Two-panel axial: CT | PSMA PET, 18F-PSMA tracer. Acquired on Siemens Biograph mCT Flow 20.
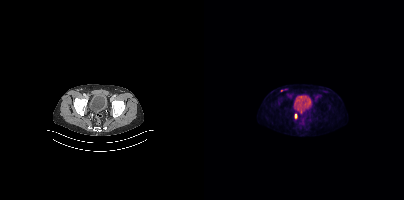
Coordinates are pixels of the whole 404×200 image, on the PET (right) panel. (showing 2 of 3 foci) PSMA-avid tumor lesion bounding box (x0,y0,x1,y1): [295,114,296,118]. Small PSMA-avid focus (2 to 4 PET voxels across) near (center x, center y): (281, 90).